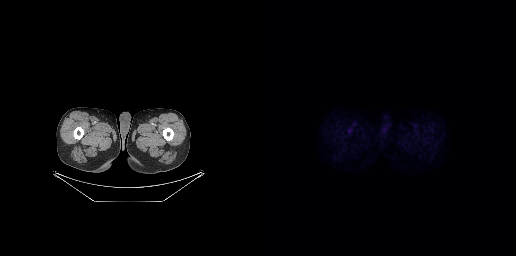
Negative for PSMA-avid disease on this slice. Two-panel axial: CT | PSMA PET, 18F-PSMA tracer.